- Paired axial CT (left) and PSMA PET (right), [18F]PSMA-1007 tracer
- slice 132 of 393
- PET matrix 200×200, 4.1 mm in-plane voxel size
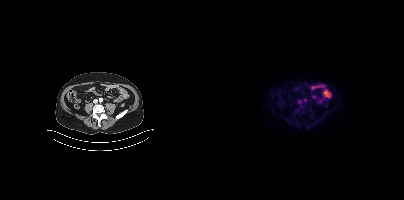
Findings: This slice has no annotated PSMA-avid lesion.